Two-panel axial: CT | PSMA PET, 18F-PSMA tracer. Acquired on Siemens Biograph mCT Flow 20. PET matrix 200×200, 4.1 mm in-plane voxel size.
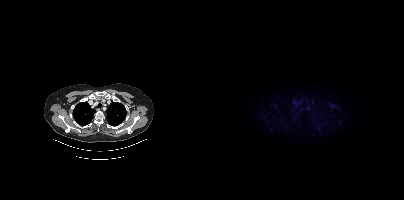
Negative for PSMA-avid disease on this slice.